Technique: Paired axial CT (left) and PSMA PET (right), 18F-PSMA tracer. slice position z = -1153 mm.
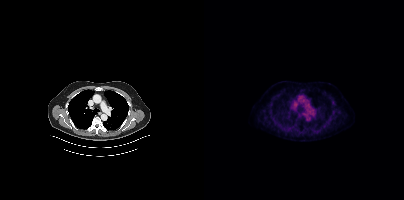
Findings: Only PSMA-avid lesion pieces thinner than 2 PET voxels on this slice (not listed).